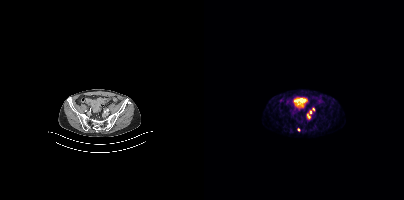
Coordinates are pixels of the whole 404×200 image, on the PET (right) panel. PSMA-avid tumor lesion bounding box (x0,y0,x1,y1): [307,114,310,118]. Small PSMA-avid foci (2 to 4 PET voxels across) near (center x, center y): (310, 111), (313, 109), (298, 129).